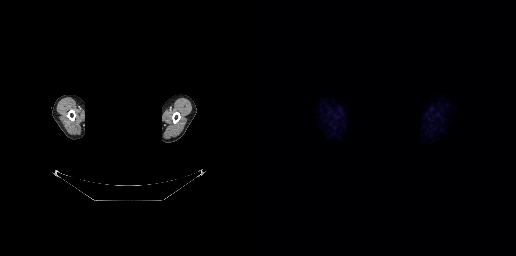
{"image_size":[516,256],"boxes_on":"pet_panel","coord_format":"x0,y0,x1,y1","psma_avid_lesions":false,"modality":"PSMA PET/CT","view":"axial","tracer":"18F","redaction":"head region blacked out before release"}